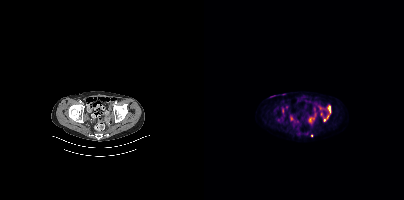
Coordinates are pixels of the whole 404×200 image, on the PET (right) panel. (showing 5 of 8 foci) PSMA-avid tumor lesion bounding boxes (x1, y1, x2, y2): x1=328 y1=105 x2=330 y2=113; x1=282 y1=108 x2=283 y2=112. Small PSMA-avid foci (2 to 4 PET voxels across) near (center x, center y): (324, 120); (327, 116); (311, 135).